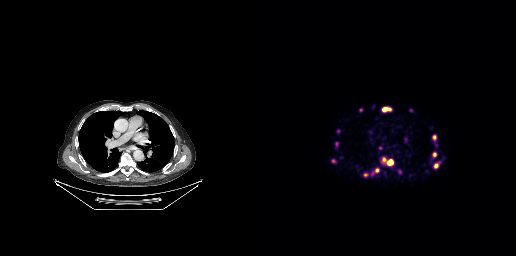
{"modality":"PSMA PET/CT","view":"axial","tracer":"68Ga-PSMA","image_size":[516,256],"boxes_on":"pet_panel","coord_format":"x0,y0,x1,y1","lesion_bboxes":[[382,107,388,111],[375,168,379,172],[388,160,392,164],[434,164,438,167],[433,135,436,139]],"small_foci_centers":[[360,109],[336,143],[434,154],[365,174],[380,147],[384,159],[333,160],[405,139],[372,173]]}